modality: PSMA PET/CT | tracer: [18F]PSMA-1007 | view: axial
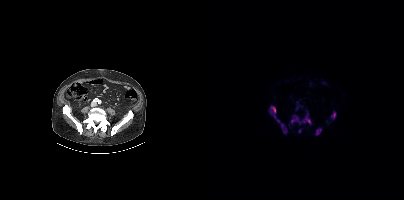
Coordinates are pixels of the whole 404×200 image, on the PET (right) panel. (showing 7 of 8 foci) PSMA-avid tumor lesion bounding boxes (x0,y0,x1,y1): [291,115,311,124]; [277,120,286,133]; [271,106,276,113]; [316,128,321,135]; [331,112,335,118]. Small PSMA-avid foci (2 to 4 PET voxels across) near (center x, center y): (299, 130); (274, 116).